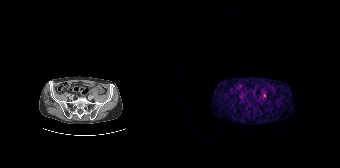
Technique: Two-panel axial: CT | PSMA PET, 68Ga-PSMA tracer. acquired on Siemens Biograph 64-4R TruePoint. slice position z = -794 mm.
Findings: Coordinates are pixels of the whole 340×168 image, on the PET (right) panel. Small PSMA-avid focus (2 to 4 PET voxels across) near (center x, center y): (264, 95).